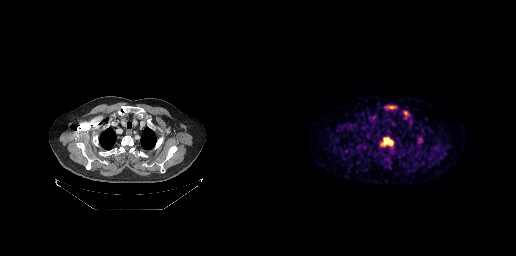
- Paired axial CT (left) and PSMA PET (right), 68Ga-PSMA tracer
- acquired on GE Discovery 690
Findings: Coordinates are pixels of the whole 516×256 image, on the PET (right) panel. (showing 3 of 4 foci) PSMA-avid tumor lesion bounding boxes (x1, y1, x2, y2): x1=380 y1=137 x2=393 y2=146 | x1=388 y1=106 x2=396 y2=108 | x1=404 y1=111 x2=407 y2=115.